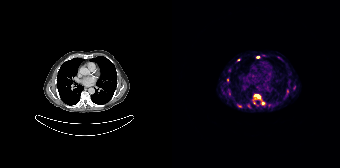
Technique: Left: CT. Right: PSMA PET, same axial level, 68Ga-PSMA tracer.
Findings: Coordinates are pixels of the whole 340×168 image, on the PET (right) panel. (showing 8 of 10 foci) PSMA-avid tumor lesion bounding boxes (x0,y0,x1,y1): [253,94,261,100]; [237,104,241,107]. Small PSMA-avid foci (2 to 4 PET voxels across) near (center x, center y): (262, 103); (257, 57); (238, 59); (227, 80); (287, 91); (254, 102).